modality: PSMA PET/CT | tracer: 68Ga-PSMA | view: axial | PET matrix: 168×168
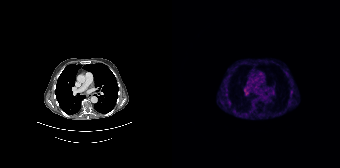
Coordinates are pixels of the whole 340×168 image, on the PET (right) panel. (showing 2 of 4 foci) Small PSMA-avid foci (2 to 4 PET voxels across) near (center x, center y): (286, 72), (226, 94).